Technique: Paired axial CT (left) and PSMA PET (right), 68Ga-PSMA tracer. acquired on Siemens Biograph mCT Flow 20. slice 207 of 411. PET matrix 200×200, 4.1 mm in-plane voxel size.
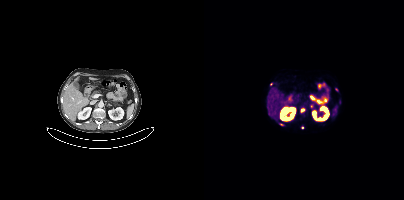
Findings: Coordinates are pixels of the whole 404×200 image, on the PET (right) panel. (showing 5 of 7 foci) Small PSMA-avid foci (2 to 4 PET voxels across) near (center x, center y): (302, 109); (281, 124); (271, 84); (336, 89); (302, 127).